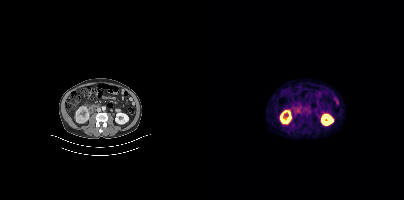
No PSMA-avid tumor lesions on this slice.